Left: CT. Right: PSMA PET, same axial level, [18F]PSMA-1007 tracer. Acquired on Siemens Biograph mCT Flow 20.
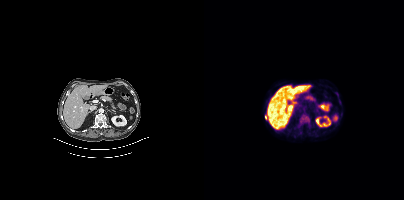
Coordinates are pixels of the whole 404×200 image, on the PET (right) panel. PSMA-avid tumor lesion bounding box (x0, y0)-(x1, y1): (300, 114)-(309, 123). Small PSMA-avid focus (2 to 4 PET voxels across) near (center x, center y): (265, 117).